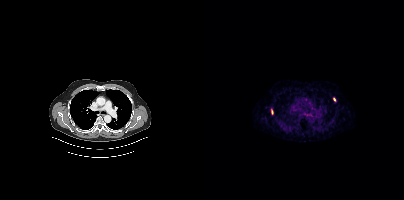
Technique: Left: CT. Right: PSMA PET, same axial level, [68Ga]Ga-PSMA-11 tracer. acquired on Siemens Biograph mCT Flow 20. slice position z = -1030 mm. PET matrix 200×200, 4.1 mm in-plane voxel size.
Findings: Coordinates are pixels of the whole 404×200 image, on the PET (right) panel. PSMA-avid tumor lesion bounding box (x1, y1, x2, y2): x1=271 y1=109 x2=273 y2=114. Small PSMA-avid focus (2 to 4 PET voxels across) near (center x, center y): (334, 99).